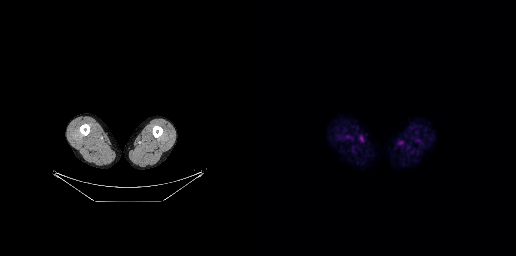
{"modality":"PSMA PET/CT","view":"axial","tracer":"[18F]PSMA-1007","image_size":[516,256],"boxes_on":"pet_panel","coord_format":"x0,y0,x1,y1","psma_avid_lesions":false}